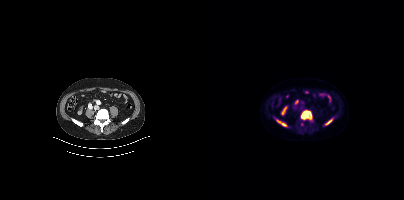
{"modality":"PSMA PET/CT","view":"axial","tracer":"18F-PSMA","image_size":[404,200],"boxes_on":"pet_panel","coord_format":"x0,y0,x1,y1","lesion_bboxes":[[301,110,311,119],[276,120,286,126],[327,119,332,123]]}